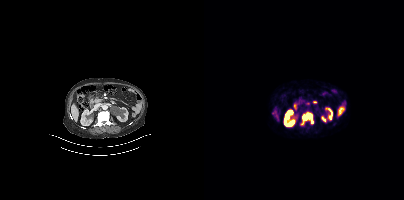
Coordinates are pixels of the whole 404×200 image, on the PET (right) panel. PSMA-avid tumor lesion bounding box (x0, y0)-(x1, y1): (300, 112)-(313, 125). Small PSMA-avid foci (2 to 4 PET voxels across) near (center x, center y): (273, 112) | (307, 103).